Two-panel axial: CT | PSMA PET, 18F tracer. Acquired on Siemens Biograph mCT Flow 20. Slice position z = -1056 mm.
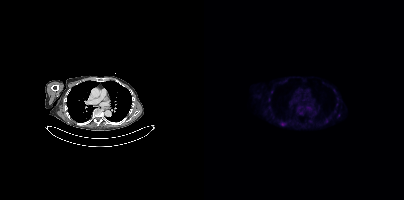
Coordinates are pixels of the whole 404×200 image, on the PET (right) panel. (showing 2 of 3 foci) Small PSMA-avid foci (2 to 4 PET voxels across) near (center x, center y): (282, 124) / (337, 98).